A rectangle over the head was blacked out to remove identifiable facial features. Paired axial CT (left) and PSMA PET (right), [18F]PSMA-1007 tracer. Slice position z = -813 mm. PET matrix 200×200, 4.1 mm in-plane voxel size.
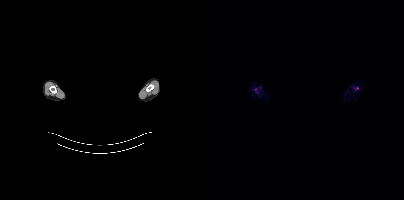
Coordinates are pixels of the whole 404×200 image, on the PET (right) panel. PSMA-avid tumor lesion bounding boxes:
| # | x0 | y0 | x1 | y1 |
|---|---|---|---|---|
| 1 | 354 | 87 | 358 | 90 |
Small PSMA-avid focus (2 to 4 PET voxels across) near (center x, center y): (255, 88).